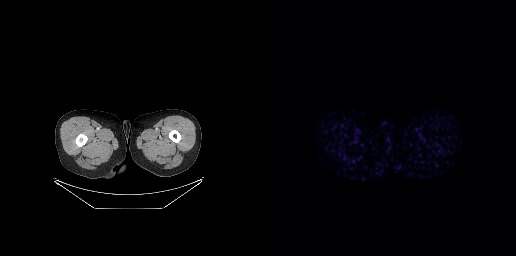
Technique: Two-panel axial: CT | PSMA PET, 68Ga-PSMA tracer. acquired on GE Discovery 690. slice 10 of 263. PET matrix 256×256, 2.7 mm in-plane voxel size.
Findings: No tumor lesions annotated on this slice.